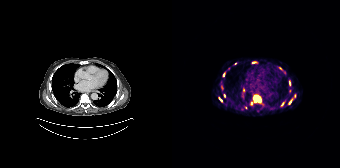
Coordinates are pixels of the whole 340×168 image, on the PET (right) panel. (showing 11 of 14 foci) PSMA-avid tumor lesion bounding boxes (x0, y0)-(x1, y1): (253, 96)-(256, 102) | (289, 99)-(292, 104) | (219, 97)-(222, 101). Small PSMA-avid foci (2 to 4 PET voxels across) near (center x, center y): (280, 68) | (243, 90) | (224, 95) | (294, 95) | (223, 75) | (284, 72) | (259, 100) | (282, 103).